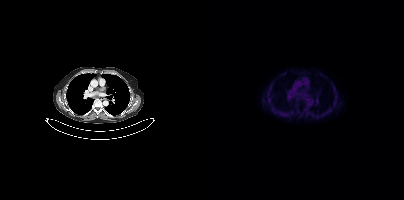
{"modality":"PSMA PET/CT","view":"axial","tracer":"18F","image_size":[404,200],"boxes_on":"pet_panel","coord_format":"x0,y0,x1,y1","psma_avid_lesions":false}